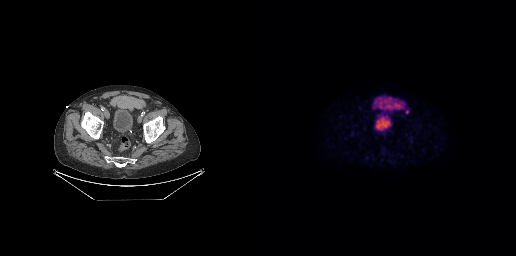
{"modality":"PSMA PET/CT","view":"axial","tracer":"[18F]PSMA-1007","image_size":[516,256],"boxes_on":"pet_panel","coord_format":"x0,y0,x1,y1","lesion_bboxes":[],"small_foci_centers":[[407,111]]}